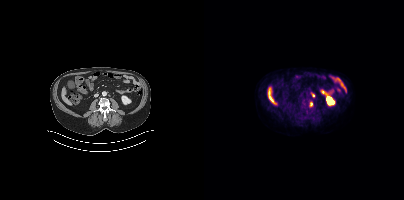
Findings: Coordinates are pixels of the whole 404×200 image, on the PET (right) panel. PSMA-avid tumor lesion bounding boxes (x0,y0,x1,y1): [310,102,312,106]; [311,92,313,96].
Technique: Paired axial CT (left) and PSMA PET (right), [18F]PSMA-1007 tracer. slice position z = -1268 mm.